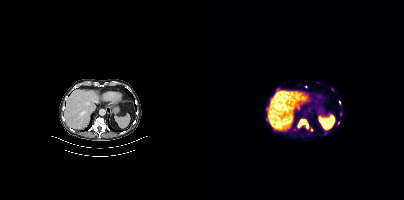
Findings: Coordinates are pixels of the whole 404×200 image, on the PET (right) panel. (showing 7 of 8 foci) PSMA-avid tumor lesion bounding boxes (x1, y1, x2, y2): x1=298 y1=119 x2=308 y2=128 / x1=266 y1=108 x2=268 y2=112. Small PSMA-avid foci (2 to 4 PET voxels across) near (center x, center y): (311, 130) / (306, 86) / (339, 102) / (338, 122) / (340, 113).
- Paired axial CT (left) and PSMA PET (right), 18F tracer
- acquired on Siemens Biograph mCT Flow 20
- PET matrix 200×200, 4.1 mm in-plane voxel size